Technique: Paired axial CT (left) and PSMA PET (right), [18F]PSMA-1007 tracer. PET matrix 200×200, 4.1 mm in-plane voxel size.
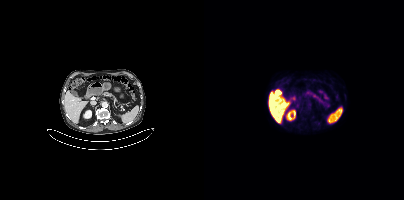
Findings: Negative for PSMA-avid disease on this slice.